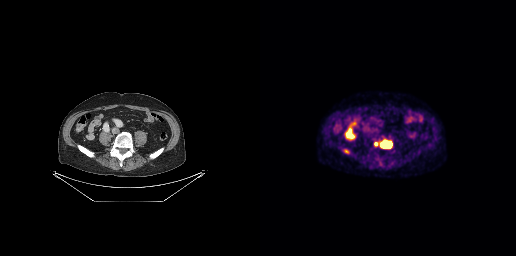
Left: CT. Right: PSMA PET, same axial level, 18F-PSMA tracer. Acquired on GE Discovery 690. PET matrix 256×256, 2.7 mm in-plane voxel size. Coordinates are pixels of the whole 516×256 image, on the PET (right) panel. PSMA-avid tumor lesion bounding boxes (x0, y0)-(x1, y1): (382, 142)-(391, 147) / (344, 149)-(348, 153). Small PSMA-avid focus (2 to 4 PET voxels across) near (center x, center y): (375, 143).